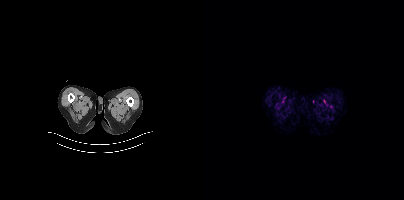
Findings: This slice has no annotated PSMA-avid lesion.
Technique: Two-panel axial: CT | PSMA PET, 18F-PSMA tracer. acquired on Siemens Biograph mCT Flow 20. slice 9 of 421. PET matrix 200×200, 4.1 mm in-plane voxel size.